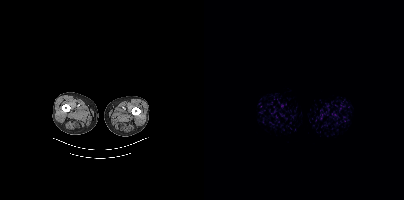
{"modality":"PSMA PET/CT","view":"axial","tracer":"18F","image_size":[404,200],"boxes_on":"pet_panel","coord_format":"x0,y0,x1,y1","psma_avid_lesions":false}